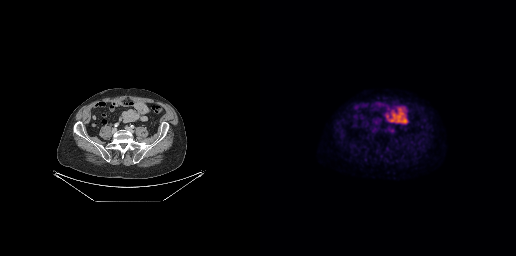
Coordinates are pixels of the whole 516×256 image, on the PET (right) panel. PSMA-avid tumor lesion bounding box (x0,y0,x1,y1): [388,128,392,132].